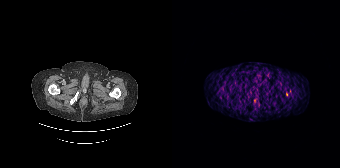
modality: PSMA PET/CT | tracer: [68Ga]Ga-PSMA-11 | view: axial
Negative for PSMA-avid disease on this slice.